Paired axial CT (left) and PSMA PET (right), 18F-PSMA tracer. Acquired on Siemens Biograph mCT Flow 20. Slice 325 of 452. PET matrix 200×200, 4.1 mm in-plane voxel size.
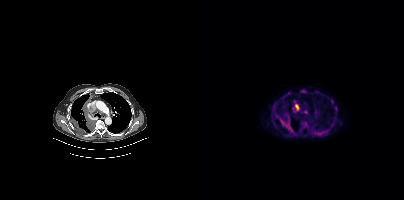
Coordinates are pixels of the whole 404×200 image, on the PET (right) panel. PSMA-avid tumor lesion bounding boxes:
| # | x0 | y0 | x1 | y1 |
|---|---|---|---|---|
| 1 | 281 | 118 | 292 | 131 |
| 2 | 295 | 104 | 299 | 110 |
| 3 | 300 | 92 | 304 | 93 |